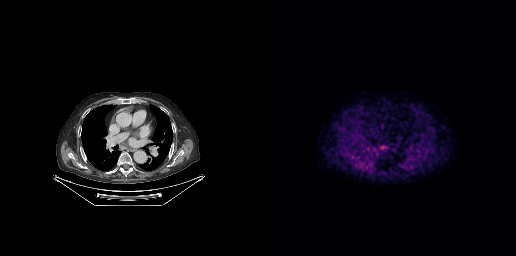
Coordinates are pixels of the whole 516×256 image, on the PET (right) panel. Small PSMA-avid focus (2 to 4 PET voxels across) near (center x, center y): (383, 146).
modality: PSMA PET/CT | tracer: 18F-PSMA | view: axial | PET matrix: 256×256